A rectangular block over the head has been blanked out for de-identification. Paired axial CT (left) and PSMA PET (right), [18F]PSMA-1007 tracer. Slice 292 of 299. PET matrix 256×256, 2.7 mm in-plane voxel size.
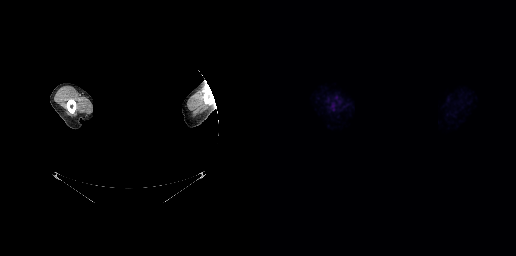
This slice has no annotated PSMA-avid lesion.